Technique: Paired axial CT (left) and PSMA PET (right), 18F tracer. slice 307 of 421. PET matrix 200×200, 4.1 mm in-plane voxel size.
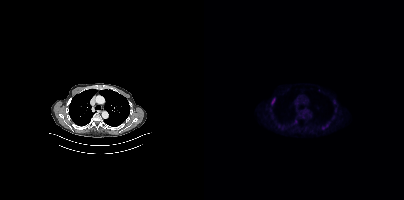
Findings: Coordinates are pixels of the whole 404×200 image, on the PET (right) panel. PSMA-avid tumor lesion bounding box (x0, y0)-(x1, y1): (271, 98)-(275, 102).